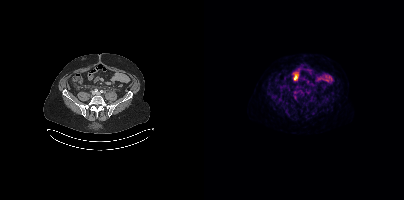
Findings: Coordinates are pixels of the whole 404×200 image, on the PET (right) panel. PSMA-avid tumor lesion bounding box (x1, y1, x2, y2): x1=293 y1=94 x2=297 y2=98.
Technique: Left: CT. Right: PSMA PET, same axial level, [18F]PSMA-1007 tracer.